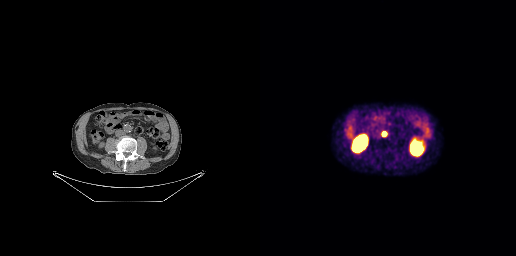
Coordinates are pixels of the whole 516×256 image, on the PET (right) panel. PSMA-avid tumor lesion bounding box (x0, y0)-(x1, y1): (382, 132)-(386, 136).